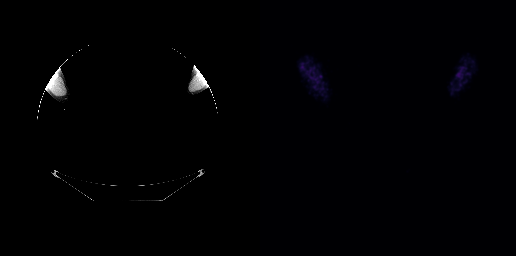
No tumor lesions annotated on this slice. Privacy masking over the head, with the pixels inside a rectangle set to black. Left: CT. Right: PSMA PET, same axial level, [18F]PSMA-1007 tracer. Acquired on GE Discovery 690. Slice position z = -11 mm. PET matrix 256×256, 2.7 mm in-plane voxel size.